Technique: Paired axial CT (left) and PSMA PET (right), 18F-PSMA tracer. slice 238 of 454.
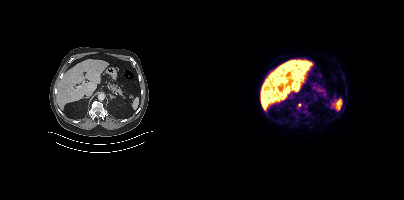
Findings: Coordinates are pixels of the whole 404×200 image, on the PET (right) panel. Small PSMA-avid focus (2 to 4 PET voxels across) near (center x, center y): (299, 105).